Two-panel axial: CT | PSMA PET, 18F-PSMA tracer. Slice 88 of 411.
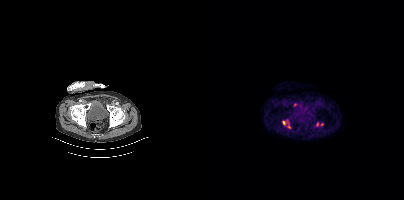
Coordinates are pixels of the whole 404×200 image, on the PET (right) panel. PSMA-avid tumor lesion bounding boxes:
| # | x0 | y0 | x1 | y1 |
|---|---|---|---|---|
| 1 | 282 | 120 | 290 | 128 |
| 2 | 315 | 122 | 323 | 126 |
Small PSMA-avid focus (2 to 4 PET voxels across) near (center x, center y): (295, 104).